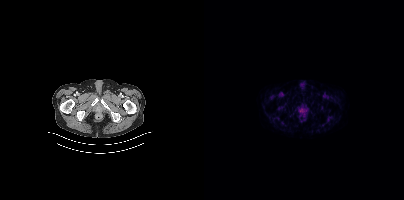
This slice has no annotated PSMA-avid lesion.